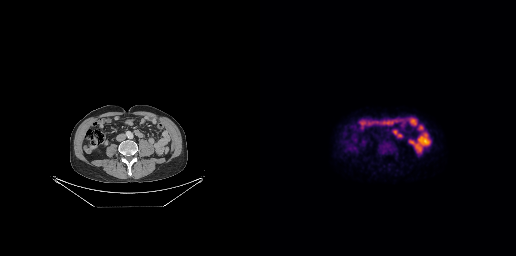
Two-panel axial: CT | PSMA PET, [18F]PSMA-1007 tracer. Slice 101 of 263. No PSMA-avid tumor lesions on this slice.